Paired axial CT (left) and PSMA PET (right), 18F tracer. Acquired on Siemens Biograph mCT Flow 20. PET matrix 200×200, 4.1 mm in-plane voxel size.
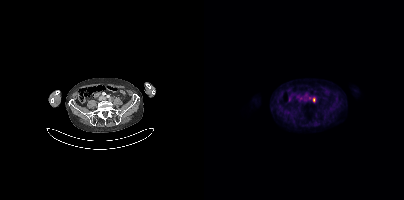
Coordinates are pixels of the whole 404×200 image, on the PET (right) panel. (showing 1 of 2 foci) PSMA-avid tumor lesion bounding box (x0, y0)-(x1, y1): (313, 97)-(315, 102).